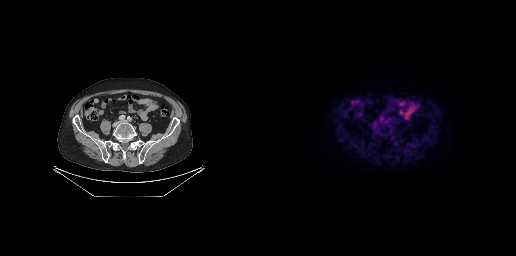
No tumor lesions annotated on this slice.